- Paired axial CT (left) and PSMA PET (right), 18F tracer
- acquired on GE Discovery 690
- PET matrix 256×256, 2.7 mm in-plane voxel size
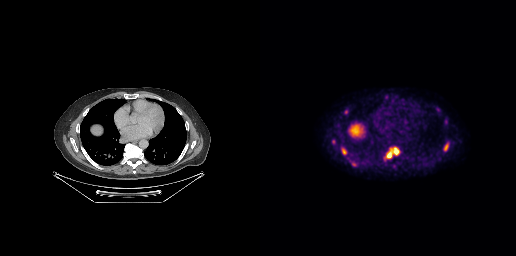
Findings: Coordinates are pixels of the whole 516×256 image, on the PET (right) panel. PSMA-avid tumor lesion bounding boxes (x0, y0)-(x1, y1): (386, 147)-(399, 158); (443, 142)-(448, 151); (342, 148)-(346, 154). Small PSMA-avid foci (2 to 4 PET voxels across) near (center x, center y): (437, 109); (345, 111); (353, 164); (333, 141).